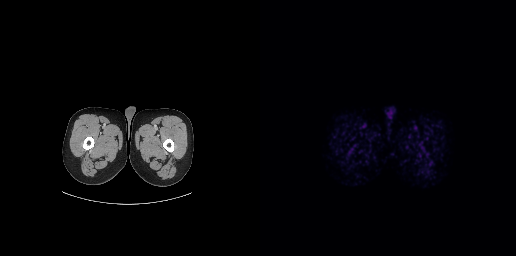
{"modality":"PSMA PET/CT","view":"axial","tracer":"18F","image_size":[516,256],"boxes_on":"pet_panel","coord_format":"x0,y0,x1,y1","psma_avid_lesions":false}